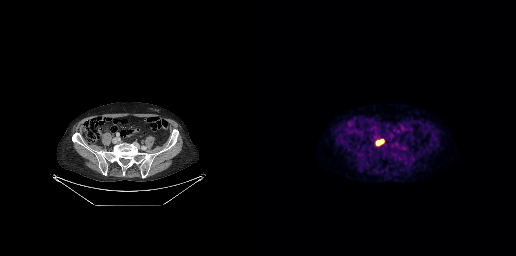
Coordinates are pixels of the whole 516×256 image, on the PET (right) panel. PSMA-avid tumor lesion bounding box (x0, y0)-(x1, y1): (376, 140)-(383, 145). Paired axial CT (left) and PSMA PET (right), 18F tracer. Slice 85 of 263.